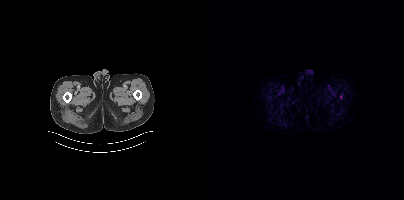
Technique: Left: CT. Right: PSMA PET, same axial level, [18F]PSMA-1007 tracer. acquired on Siemens Biograph mCT Flow 20. slice position z = -950 mm. PET matrix 200×200, 4.1 mm in-plane voxel size.
Findings: Coordinates are pixels of the whole 404×200 image, on the PET (right) panel. Small PSMA-avid focus (2 to 4 PET voxels across) near (center x, center y): (340, 97).